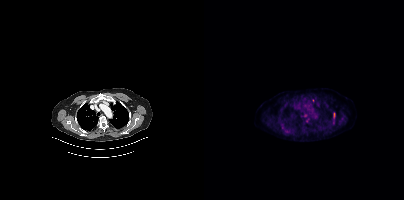
{"modality":"PSMA PET/CT","view":"axial","tracer":"18F-PSMA","image_size":[404,200],"boxes_on":"pet_panel","coord_format":"x0,y0,x1,y1","partial":true,"lesion_bboxes":[[333,113,335,118]],"small_foci_centers":[[307,120],[282,127],[286,131]]}